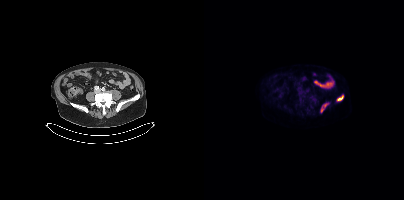
{"modality":"PSMA PET/CT","view":"axial","tracer":"[18F]PSMA-1007","image_size":[404,200],"boxes_on":"pet_panel","coord_format":"x0,y0,x1,y1","lesion_bboxes":[[320,103,328,112],[336,94,343,101]]}